Facial anatomy redacted by setting a rectangular region of the head to black. Left: CT. Right: PSMA PET, same axial level, 68Ga-PSMA tracer. Slice 366 of 411. PET matrix 200×200, 4.1 mm in-plane voxel size.
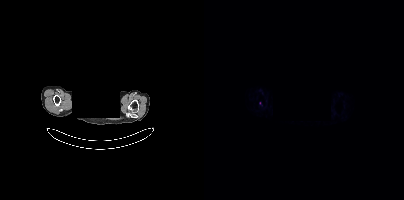
Coordinates are pixels of the whole 404×200 image, on the PET (right) panel. Small PSMA-avid focus (2 to 4 PET voxels across) near (center x, center y): (259, 103).